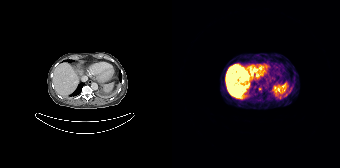
modality: PSMA PET/CT | tracer: [68Ga]Ga-PSMA-11 | view: axial
Coordinates are pixels of the whole 340×168 image, on the PET (right) panel. Small PSMA-avid focus (2 to 4 PET voxels across) near (center x, center y): (259, 88).